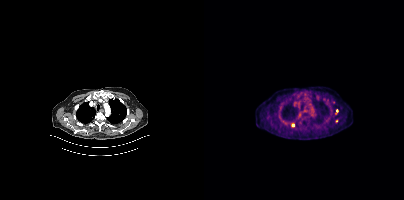
{"modality":"PSMA PET/CT","view":"axial","tracer":"18F-PSMA","image_size":[404,200],"boxes_on":"pet_panel","coord_format":"x0,y0,x1,y1","lesion_bboxes":[],"small_foci_centers":[[336,113],[336,121],[293,125],[336,110]]}